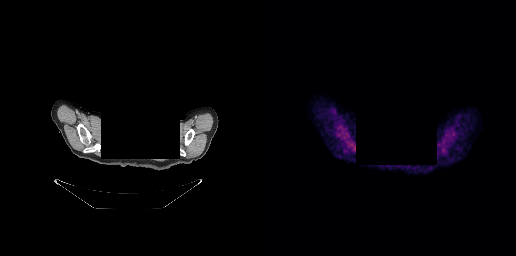
Findings: No tumor lesions annotated on this slice.
- Paired axial CT (left) and PSMA PET (right), 18F-PSMA tracer
- PET matrix 256×256, 2.7 mm in-plane voxel size
- the head region is masked for de-identification